Technique: Paired axial CT (left) and PSMA PET (right), 18F tracer. acquired on Siemens Biograph mCT Flow 20. slice 172 of 425.
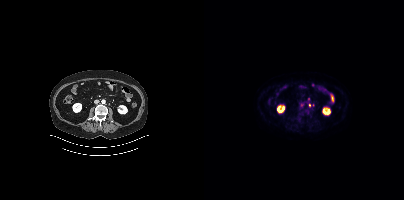
Findings: Coordinates are pixels of the whole 404×200 image, on the PET (right) panel. Small PSMA-avid focus (2 to 4 PET voxels across) near (center x, center y): (309, 105).